Paired axial CT (left) and PSMA PET (right), 18F-PSMA tracer. Acquired on Siemens Biograph mCT Flow 20. PET matrix 200×200, 4.1 mm in-plane voxel size.
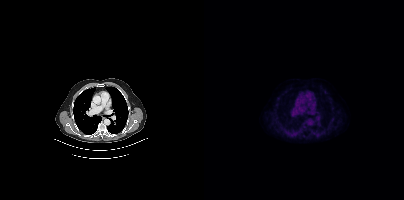
No PSMA-avid tumor lesions on this slice.